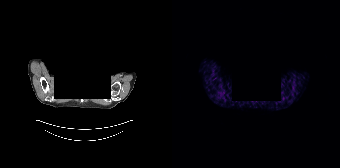
Facial anatomy redacted by setting a rectangular region of the head to black. Left: CT. Right: PSMA PET, same axial level, [68Ga]Ga-PSMA-11 tracer. Slice position z = -722 mm. This slice has no annotated PSMA-avid lesion.